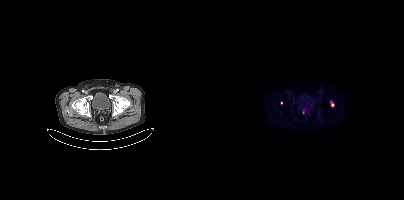
{"modality":"PSMA PET/CT","view":"axial","tracer":"18F-PSMA","image_size":[404,200],"boxes_on":"pet_panel","coord_format":"x0,y0,x1,y1","lesion_bboxes":[],"small_foci_centers":[[330,101],[303,110]]}